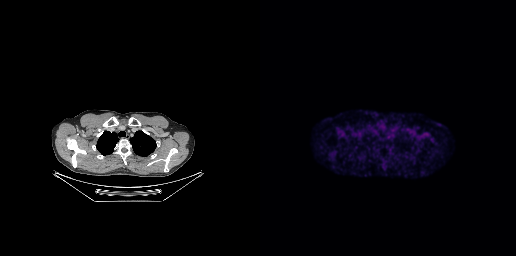
Left: CT. Right: PSMA PET, same axial level, 18F-PSMA tracer. Acquired on GE Discovery 690. Slice 217 of 263. PET matrix 256×256, 2.7 mm in-plane voxel size. Negative for PSMA-avid disease on this slice.